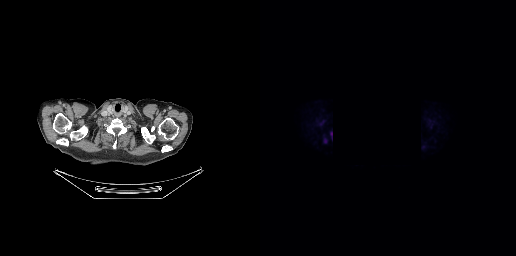
modality: PSMA PET/CT | tracer: 18F | view: axial | deidentification: region blacked out before release
Coordinates are pixels of the whole 516×256 image, on the PET (right) panel. Small PSMA-avid focus (2 to 4 PET voxels across) near (center x, center y): (325, 141).